modality: PSMA PET/CT | tracer: [18F]PSMA-1007 | view: axial
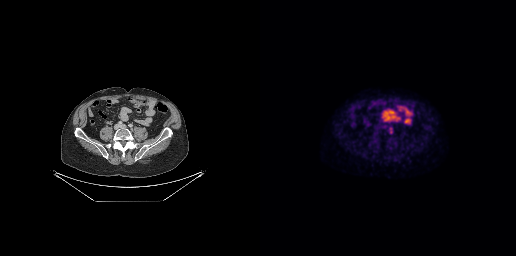
Coordinates are pixels of the whole 516×256 image, on the PET (right) panel. PSMA-avid tumor lesion bounding box (x1, y1, x2, y2): x1=388 y1=126 x2=393 y2=134.